Two-panel axial: CT | PSMA PET, 18F tracer. Acquired on Siemens Biograph mCT Flow 20. Slice 164 of 433.
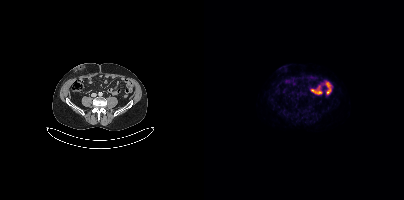
Negative for PSMA-avid disease on this slice.